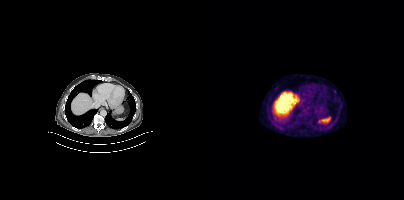
- Two-panel axial: CT | PSMA PET, 18F tracer
- slice 252 of 429
- PET matrix 200×200, 4.1 mm in-plane voxel size
Findings: Coordinates are pixels of the whole 404×200 image, on the PET (right) panel. Small PSMA-avid focus (2 to 4 PET voxels across) near (center x, center y): (334, 91).